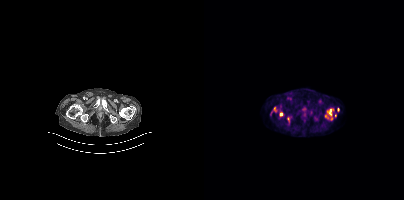
Coordinates are pixels of the whole 404×200 image, on the PET (right) panel. Small PSMA-avid focus (2 to 4 PET voxels across) near (center x, center y): (281, 113). Two-panel axial: CT | PSMA PET, 18F tracer. Acquired on Siemens Biograph mCT Flow 20. Slice 37 of 367.